Paired axial CT (left) and PSMA PET (right), 18F-PSMA tracer. Slice 292 of 413. PET matrix 200×200, 4.1 mm in-plane voxel size.
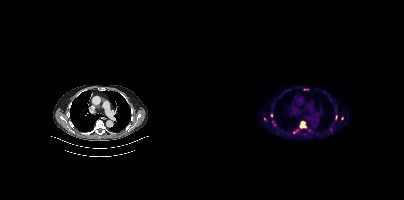
Coordinates are pixels of the whole 404×200 image, on the PET (right) panel. PSMA-avid tumor lesion bounding boxes (partial; 1 more focus not listed):
| # | x0 | y0 | x1 | y1 |
|---|---|---|---|---|
| 1 | 300 | 121 | 305 | 127 |
| 2 | 336 | 115 | 337 | 119 |
Small PSMA-avid foci (2 to 4 PET voxels across) near (center x, center y): (271, 115); (264, 119); (342, 118); (304, 89); (272, 121).